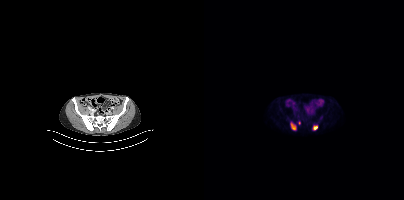
{"image_size":[404,200],"boxes_on":"pet_panel","coord_format":"x0,y0,x1,y1","partial":true,"lesion_bboxes":[[291,124,295,129],[313,126,317,129]],"modality":"PSMA PET/CT","view":"axial","tracer":"18F-PSMA"}